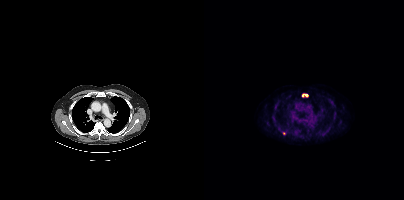
Technique: Two-panel axial: CT | PSMA PET, 18F tracer. acquired on Siemens Biograph mCT Flow 20.
Findings: Coordinates are pixels of the whole 404×200 image, on the PET (right) panel. PSMA-avid tumor lesion bounding box (x0,y0,x1,y1): [302,94,308,96]. Small PSMA-avid focus (2 to 4 PET voxels across) near (center x, center y): (283, 133).